- Left: CT. Right: PSMA PET, same axial level, 18F tracer
- acquired on Siemens Biograph mCT Flow 20
- slice position z = -233 mm
- PET matrix 200×200, 4.1 mm in-plane voxel size
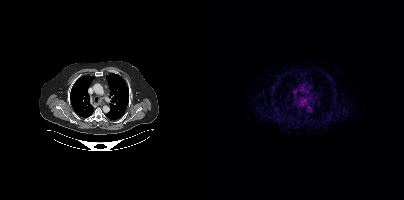
Findings: Coordinates are pixels of the whole 404×200 image, on the PET (right) panel. Small PSMA-avid focus (2 to 4 PET voxels across) near (center x, center y): (274, 108).